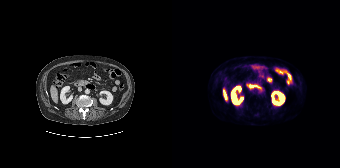
Findings: No tumor lesions annotated on this slice.
Technique: Paired axial CT (left) and PSMA PET (right), 18F-PSMA tracer.